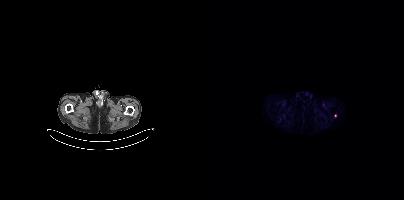
Findings: Coordinates are pixels of the whole 404×200 image, on the PET (right) panel. Small PSMA-avid focus (2 to 4 PET voxels across) near (center x, center y): (335, 115).
Technique: Two-panel axial: CT | PSMA PET, [18F]PSMA-1007 tracer. slice 25 of 385.